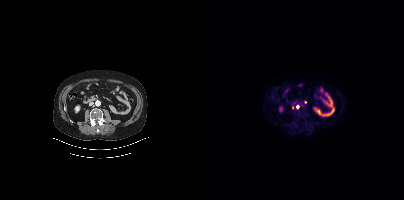
{"modality":"PSMA PET/CT","view":"axial","tracer":"[18F]PSMA-1007","image_size":[404,200],"boxes_on":"pet_panel","coord_format":"x0,y0,x1,y1","lesion_bboxes":[],"small_foci_centers":[[305,102],[292,107],[297,107]]}